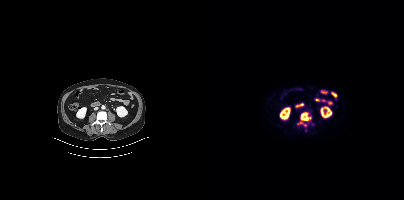
Left: CT. Right: PSMA PET, same axial level, [18F]PSMA-1007 tracer. Acquired on Siemens Biograph mCT Flow 20. Slice 131 of 367. Coordinates are pixels of the whole 404×200 image, on the PET (right) panel. (showing 1 of 3 foci) PSMA-avid tumor lesion bounding box (x1, y1, x2, y2): x1=301 y1=112 x2=310 y2=120.